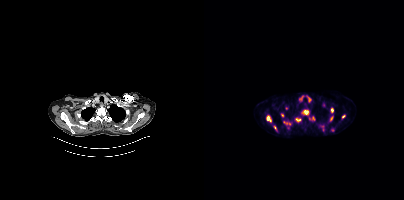
modality: PSMA PET/CT | tracer: 18F | view: axial
Coordinates are pixels of the whole 404×200 image, on the PET (right) panel. (showing 11 of 14 foci) PSMA-avid tumor lesion bounding boxes (x1, y1, x2, y2): x1=266 y1=115 x2=271 y2=122 / x1=302 y1=110 x2=308 y2=114 / x1=295 y1=117 x2=300 y2=122 / x1=283 y1=121 x2=291 y2=125 / x1=273 y1=125 x2=277 y2=131 / x1=331 y1=108 x2=333 y2=112 / x1=281 y1=113 x2=283 y2=117. Small PSMA-avid foci (2 to 4 PET voxels across) near (center x, center y): (343, 116) / (331, 118) / (313, 118) / (286, 108).